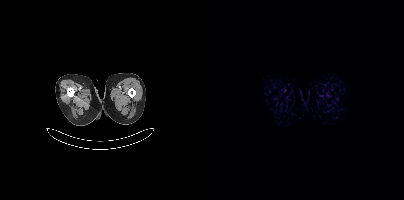
No tumor lesions annotated on this slice.